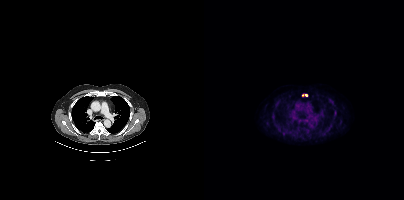
Findings: Coordinates are pixels of the whole 404×200 image, on the PET (right) panel. Small PSMA-avid foci (2 to 4 PET voxels across) near (center x, center y): (306, 95) | (302, 95).
- Two-panel axial: CT | PSMA PET, 18F-PSMA tracer
- slice 306 of 417
- PET matrix 200×200, 4.1 mm in-plane voxel size